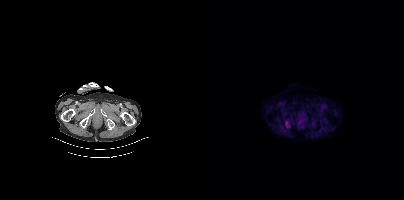
Coordinates are pixels of the whole 404×200 image, on the PET (right) panel. Small PSMA-avid focus (2 to 4 PET voxels across) near (center x, center y): (286, 122).